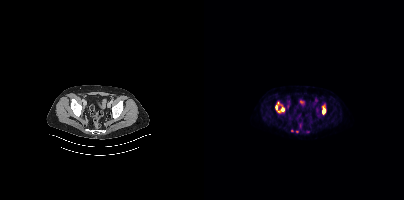
Technique: Paired axial CT (left) and PSMA PET (right), [18F]PSMA-1007 tracer. slice 84 of 444.
Findings: Coordinates are pixels of the whole 404×200 image, on the PET (right) panel. PSMA-avid tumor lesion bounding boxes (x1, y1, x2, y2): x1=275 y1=102 x2=284 y2=112; x1=322 y1=106 x2=325 y2=114.